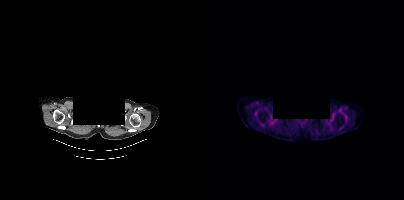
Paired axial CT (left) and PSMA PET (right), [18F]PSMA-1007 tracer. Acquired on Siemens Biograph mCT Flow 20. Slice position z = -876 mm. De-identified by setting a box covering the face to black before release. No tumor lesions annotated on this slice.